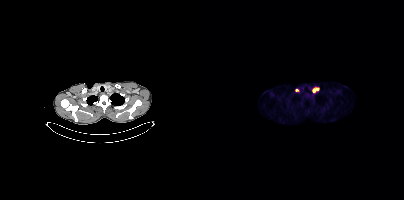
modality: PSMA PET/CT | tracer: [18F]PSMA-1007 | view: axial | PET matrix: 200×200
Coordinates are pixels of the whole 404×200 image, on the PET (right) panel. PSMA-avid tumor lesion bounding box (x0, y0)-(x1, y1): (313, 87)-(318, 92). Small PSMA-avid focus (2 to 4 PET voxels across) near (center x, center y): (296, 90).